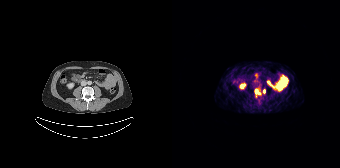
Paired axial CT (left) and PSMA PET (right), 68Ga-PSMA tracer. PET matrix 168×168, 4.1 mm in-plane voxel size. Coordinates are pixels of the whole 340×168 image, on the PET (right) panel. PSMA-avid tumor lesion bounding boxes (x0,y0,x1,y1): [255,88,260,96] [263,89,265,93].